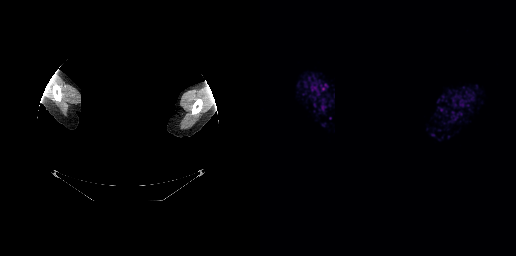
Negative for PSMA-avid disease on this slice.
The face region was removed for patient privacy by blanking a rectangle over the head.